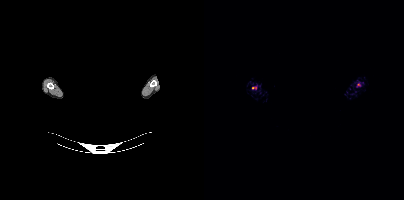
Findings: Coordinates are pixels of the whole 404×200 image, on the PET (right) panel. PSMA-avid tumor lesion bounding boxes (x0,y0,x1,y1): [252,85,257,89]; [356,83,360,87].
Technique: Paired axial CT (left) and PSMA PET (right), 18F tracer. acquired on Siemens Biograph mCT Flow 20. slice position z = -793 mm.
Note: Face de-identified by blanking a block of the head.